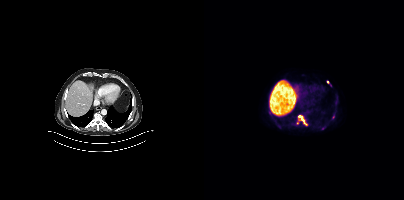
Findings: Coordinates are pixels of the whole 404×200 image, on the PET (right) panel. (showing 3 of 5 foci) PSMA-avid tumor lesion bounding box (x0,y0,x1,y1): [298,115,307,125]. Small PSMA-avid foci (2 to 4 PET voxels across) near (center x, center y): (327, 82); (297, 122).
Technique: Paired axial CT (left) and PSMA PET (right), 18F tracer. acquired on Siemens Biograph mCT Flow 20. PET matrix 200×200, 4.1 mm in-plane voxel size.